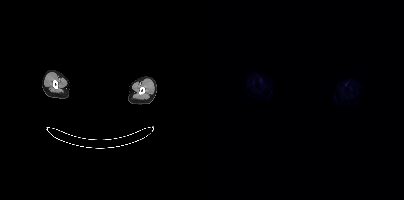
modality: PSMA PET/CT | tracer: [18F]PSMA-1007 | view: axial | de-identification: face masked with black rectangle
No PSMA-avid tumor lesions on this slice.